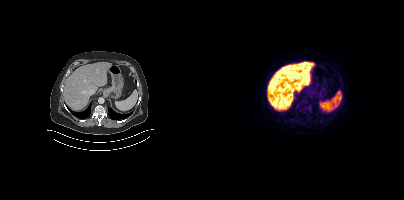
Coordinates are pixels of the whole 404×200 image, on the PET (right) panel. PSMA-avid tumor lesion bounding box (x0, y0)-(x1, y1): (305, 106)-(310, 110).